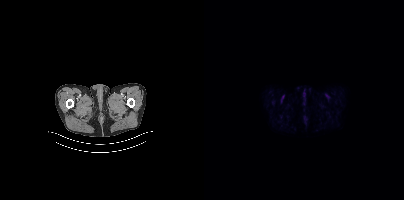
- Paired axial CT (left) and PSMA PET (right), [18F]PSMA-1007 tracer
- slice 32 of 421
- PET matrix 200×200, 4.1 mm in-plane voxel size
Findings: Negative for PSMA-avid disease on this slice.